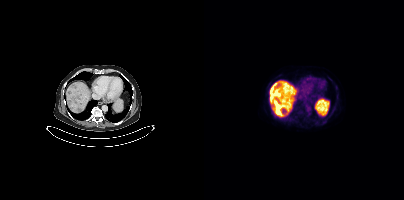
{"image_size":[404,200],"boxes_on":"pet_panel","coord_format":"x0,y0,x1,y1","lesion_bboxes":[[270,88,278,96]],"modality":"PSMA PET/CT","view":"axial","tracer":"18F-PSMA"}